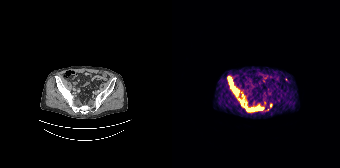
{"image_size":[340,168],"boxes_on":"pet_panel","coord_format":"x0,y0,x1,y1","partial":true,"lesion_bboxes":[[246,106,263,111],[228,77,232,87],[240,99,244,102]],"small_foci_centers":[[286,79],[233,88],[235,92]],"modality":"PSMA PET/CT","view":"axial","tracer":"[68Ga]Ga-PSMA-11"}